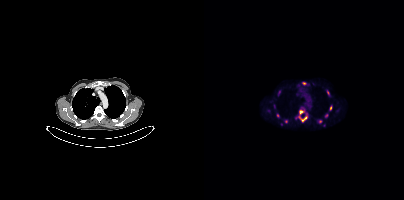
Left: CT. Right: PSMA PET, same axial level, 18F-PSMA tracer. Acquired on Siemens Biograph mCT Flow 20. Coordinates are pixels of the whole 404×200 image, on the PET (right) panel. (showing 9 of 12 foci) PSMA-avid tumor lesion bounding boxes (x0,y0,x1,y1): [296,109,307,122], [329,105,332,110], [302,82,306,85], [318,120,322,123], [327,90,329,95]. Small PSMA-avid foci (2 to 4 PET voxels across) near (center x, center y): (326, 115), (278, 115), (286, 121), (279, 92).